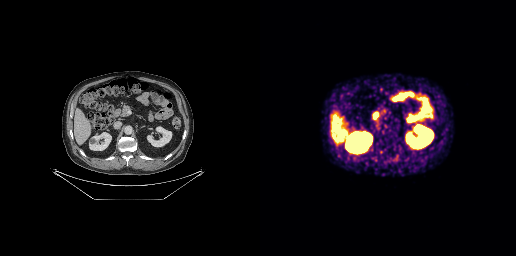
{"modality":"PSMA PET/CT","view":"axial","tracer":"68Ga","image_size":[516,256],"boxes_on":"pet_panel","coord_format":"x0,y0,x1,y1","psma_avid_lesions":false}